Paired axial CT (left) and PSMA PET (right), [18F]PSMA-1007 tracer. Slice 79 of 407.
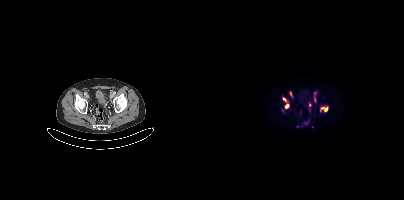
Coordinates are pixels of the whole 404×200 image, on the PET (right) panel. (showing 6 of 9 foci) PSMA-avid tumor lesion bounding boxes (x0,y0,x1,y1): [314,93,315,102] [285,104,288,108] [325,107,327,111] [290,92,292,96]. Small PSMA-avid foci (2 to 4 PET voxels across) near (center x, center y): (284, 99) (321, 108).